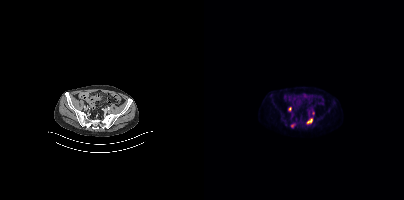
Coordinates are pixels of the whole 404×200 image, on the PET (right) panel. PSMA-avid tumor lesion bounding box (x0,y0,x1,y1): [306,118,312,124]. Small PSMA-avid focus (2 to 4 PET voxels across) near (center x, center y): (292, 125).